Two-panel axial: CT | PSMA PET, 68Ga-PSMA tracer. Acquired on Siemens Biograph 64-4R TruePoint. PET matrix 168×168, 4.1 mm in-plane voxel size. Head region blanked for anonymization (face removed).
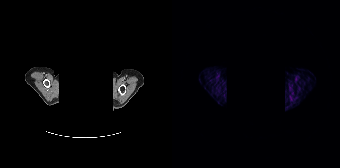
No PSMA-avid tumor lesions on this slice.